modality: PSMA PET/CT | tracer: 68Ga-PSMA | view: axial
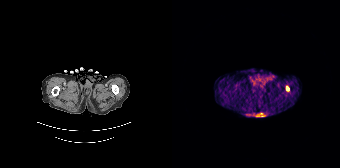
Coordinates are pixels of the whole 340×168 image, on the PET (right) panel. PSMA-avid tumor lesion bounding box (x0, y0)-(x1, y1): (286, 86)-(289, 90).